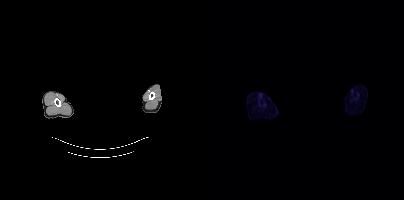
- Two-panel axial: CT | PSMA PET, [18F]PSMA-1007 tracer
- slice 409 of 448
- head region blanked for anonymization (face removed)
Findings: Negative for PSMA-avid disease on this slice.